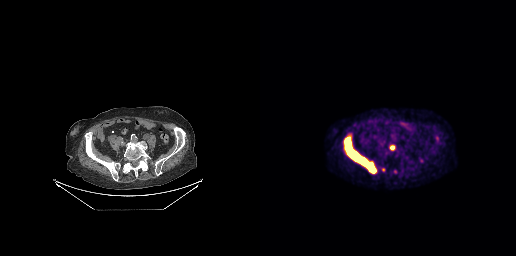
Findings: Coordinates are pixels of the whole 516×256 image, on the PET (right) panel. PSMA-avid tumor lesion bounding boxes (x1, y1, x2, y2): x1=344 y1=135 x2=376 y2=173 | x1=390 y1=145 x2=395 y2=150. Small PSMA-avid focus (2 to 4 PET voxels across) near (center x, center y): (383, 169).
Technique: Two-panel axial: CT | PSMA PET, [18F]PSMA-1007 tracer. slice 98 of 263.